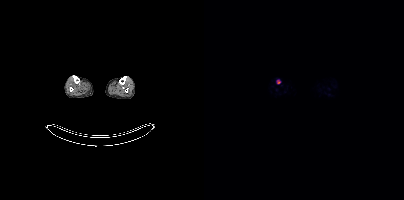
Two-panel axial: CT | PSMA PET, 18F-PSMA tracer. Acquired on Siemens Biograph mCT Flow 20. Coordinates are pixels of the whole 404×200 image, on the PET (right) panel. Small PSMA-avid focus (2 to 4 PET voxels across) near (center x, center y): (278, 81).